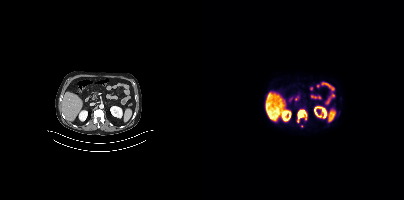
{"modality":"PSMA PET/CT","view":"axial","tracer":"18F","image_size":[404,200],"boxes_on":"pet_panel","coord_format":"x0,y0,x1,y1","partial":true,"lesion_bboxes":[[297,109,307,122]]}